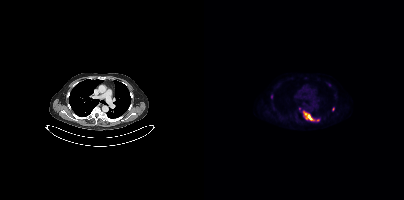
Coordinates are pixels of the whole 404×200 image, on the PET (right) panel. PSMA-avid tumor lesion bounding box (x0,y0,x1,y1): [302,110,320,121]. Small PSMA-avid foci (2 to 4 PET voxels across) near (center x, center y): (299, 108) (333, 109).